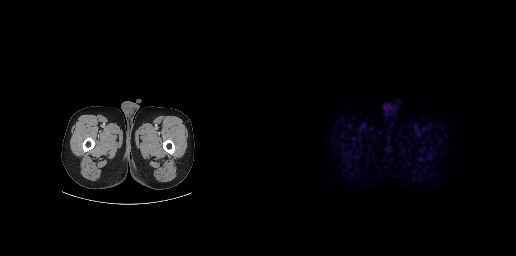
Technique: Left: CT. Right: PSMA PET, same axial level, [18F]PSMA-1007 tracer. acquired on GE Discovery 690. slice 13 of 263.
Findings: Negative for PSMA-avid disease on this slice.